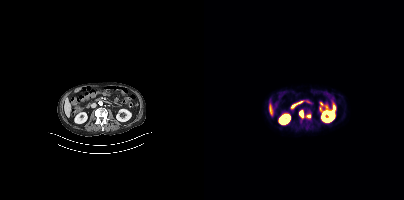
Findings: Coordinates are pixels of the whole 404×200 image, on the PET (right) panel. PSMA-avid tumor lesion bounding boxes (x0, y0)-(x1, y1): (305, 110)-(311, 118) / (299, 110)-(303, 116). Small PSMA-avid focus (2 to 4 PET voxels across) near (center x, center y): (301, 120).
Technique: Left: CT. Right: PSMA PET, same axial level, 18F tracer. PET matrix 200×200, 4.1 mm in-plane voxel size.